- Left: CT. Right: PSMA PET, same axial level, [18F]PSMA-1007 tracer
- acquired on Siemens Biograph mCT Flow 20
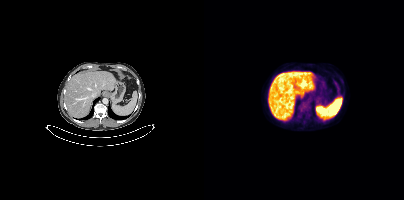
Findings: Negative for PSMA-avid disease on this slice.